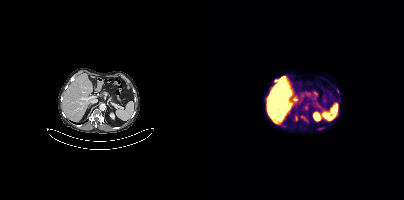
Coordinates are pixels of the whole 404×200 image, on the PET (right) panel. (showing 3 of 4 foci) PSMA-avid tumor lesion bounding boxes (x0,y0,x1,y1): [301,116,307,121]; [295,116,297,120]. Small PSMA-avid focus (2 to 4 PET voxels across) near (center x, center y): (275, 80).